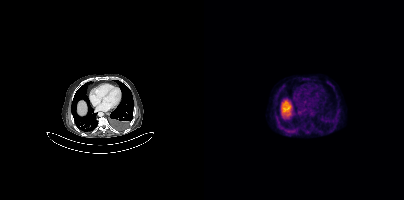
No PSMA-avid tumor lesions on this slice.